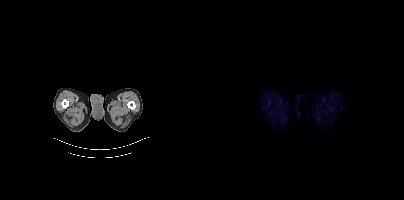
This slice has no annotated PSMA-avid lesion. Left: CT. Right: PSMA PET, same axial level, 18F tracer. Slice 24 of 452. PET matrix 200×200, 4.1 mm in-plane voxel size.